Paired axial CT (left) and PSMA PET (right), [18F]PSMA-1007 tracer. Acquired on Siemens Biograph 64-4R TruePoint. Slice 147 of 165. The head region is masked for de-identification.
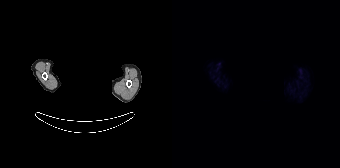
Negative for PSMA-avid disease on this slice.